Two-panel axial: CT | PSMA PET, 18F-PSMA tracer. Acquired on Siemens Biograph mCT Flow 20. PET matrix 200×200, 4.1 mm in-plane voxel size.
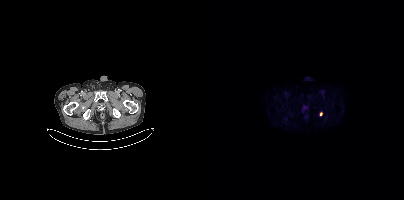
Coordinates are pixels of the whole 404×200 image, on the PET (right) panel. Small PSMA-avid focus (2 to 4 PET voxels across) near (center x, center y): (321, 113).